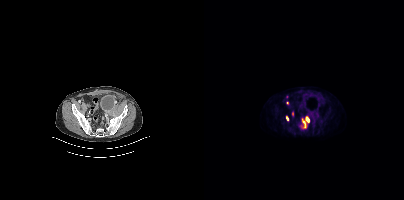
Coordinates are pixels of the whole 404×200 image, on the PET (right) panel. PSMA-avid tumor lesion bounding boxes (x0, y0)-(x1, y1): (302, 116)-(309, 128) | (286, 116)-(288, 120). Small PSMA-avid foci (2 to 4 PET voxels across) near (center x, center y): (287, 102) | (286, 96).